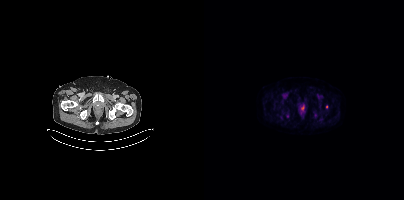
Only PSMA-avid lesion pieces thinner than 2 PET voxels on this slice (not listed).